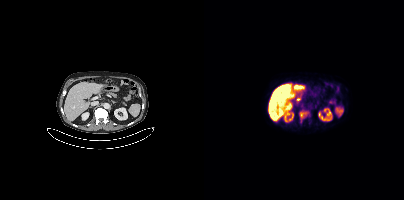
Coordinates are pixels of the whole 404×200 image, on the PET (right) panel. (showing 1 of 2 foci) PSMA-avid tumor lesion bounding box (x0,y0,x1,y1): [299,111,308,119].